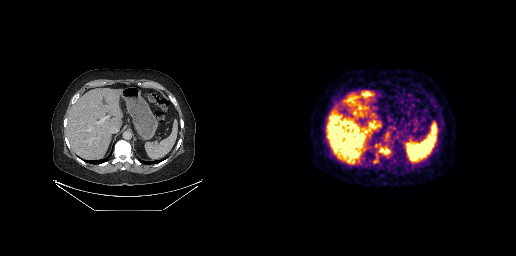
Findings: Coordinates are pixels of the whole 516×256 image, on the PET (right) panel. PSMA-avid tumor lesion bounding box (x0, y0)-(x1, y1): (379, 148)-(384, 152). Small PSMA-avid focus (2 to 4 PET voxels across) near (center x, center y): (375, 161).
- Two-panel axial: CT | PSMA PET, [18F]PSMA-1007 tracer
- acquired on GE Discovery 690
- slice position z = -556 mm
- PET matrix 256×256, 2.7 mm in-plane voxel size